Two-panel axial: CT | PSMA PET, 18F tracer. Acquired on Siemens Biograph mCT Flow 20. Slice 113 of 413. PET matrix 200×200, 4.1 mm in-plane voxel size.
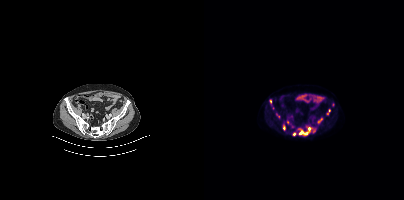
Coordinates are pixels of the whole 404×200 image, on the PET (right) panel. PSMA-avid tumor lesion bounding boxes (partial; 2 more foci not listed):
| # | x0 | y0 | x1 | y1 |
|---|---|---|---|---|
| 1 | 298 | 127 | 311 | 135 |
| 2 | 317 | 118 | 322 | 123 |
| 3 | 283 | 125 | 284 | 129 |
Small PSMA-avid foci (2 to 4 PET voxels across) near (center x, center y): (294, 133); (277, 115); (270, 101); (329, 110); (327, 113).